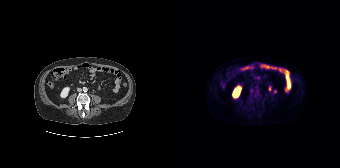
Paired axial CT (left) and PSMA PET (right), [18F]PSMA-1007 tracer. Acquired on Siemens Biograph 64-4R TruePoint. No tumor lesions annotated on this slice.